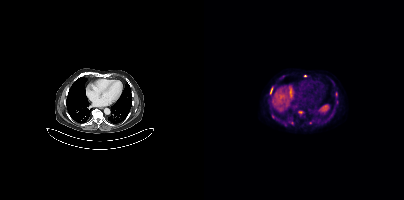
Findings: Coordinates are pixels of the whole 404×200 image, on the PET (right) panel. (showing 5 of 9 foci) PSMA-avid tumor lesion bounding boxes (x0,y0,x1,y1): [288,121,293,124], [270,88,272,93]. Small PSMA-avid foci (2 to 4 PET voxels across) near (center x, center y): (310, 123), (305, 75), (272, 116).
- Left: CT. Right: PSMA PET, same axial level, 18F-PSMA tracer
- acquired on Siemens Biograph mCT Flow 20
- PET matrix 200×200, 4.1 mm in-plane voxel size